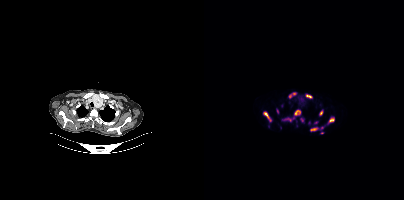
Coordinates are pixels of the whole 404×200 image, on the PET (right) panel. PSMA-avid tumor lesion bounding boxes (partial; 2 more foci not listed):
| # | x0 | y0 | x1 | y1 |
|---|---|---|---|---|
| 1 | 263 | 111 | 271 | 121 |
| 2 | 294 | 110 | 300 | 115 |
| 3 | 328 | 117 | 334 | 123 |
| 4 | 310 | 128 | 317 | 131 |
| 5 | 306 | 94 | 311 | 98 |
| 6 | 285 | 118 | 291 | 121 |
| 7 | 319 | 111 | 322 | 115 |
Small PSMA-avid foci (2 to 4 PET voxels across) near (center x, center y): (290, 96); (302, 119); (294, 93); (277, 111); (316, 122); (321, 127).
Two-panel axial: CT | PSMA PET, 18F-PSMA tracer. Acquired on Siemens Biograph mCT Flow 20. Slice 325 of 387. PET matrix 200×200, 4.1 mm in-plane voxel size.